Two-panel axial: CT | PSMA PET, 18F tracer.
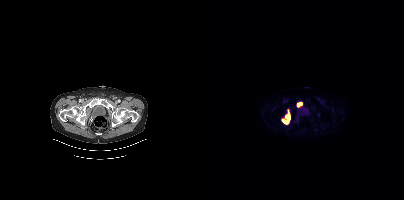
Coordinates are pixels of the whole 404×200 image, on the PET (right) panel. PSMA-avid tumor lesion bounding boxes (x1, y1, x2, y2): x1=282 y1=110 x2=289 y2=122 / x1=297 y1=102 x2=302 y2=106. Small PSMA-avid focus (2 to 4 PET voxels across) near (center x, center y): (287, 123).